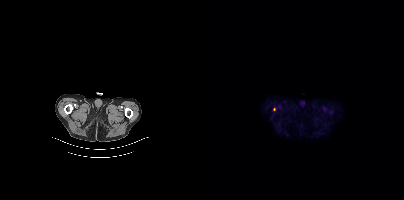
Technique: Paired axial CT (left) and PSMA PET (right), [18F]PSMA-1007 tracer. acquired on Siemens Biograph mCT Flow 20. slice position z = -334 mm.
Findings: Coordinates are pixels of the whole 404×200 image, on the PET (right) panel. Small PSMA-avid focus (2 to 4 PET voxels across) near (center x, center y): (274, 109).